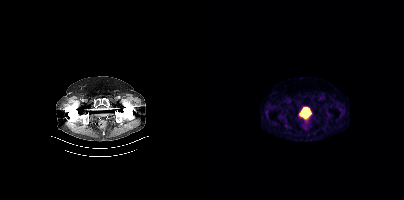
{"image_size":[404,200],"boxes_on":"pet_panel","coord_format":"x0,y0,x1,y1","psma_avid_lesions":false,"modality":"PSMA PET/CT","view":"axial","tracer":"68Ga-PSMA"}